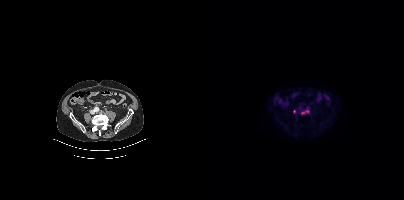
Technique: Paired axial CT (left) and PSMA PET (right), [18F]PSMA-1007 tracer. slice position z = -698 mm.
Findings: Coordinates are pixels of the whole 404×200 image, on the PET (right) panel. PSMA-avid tumor lesion bounding box (x0,y0,x1,y1): [302,109,309,114]. Small PSMA-avid focus (2 to 4 PET voxels across) near (center x, center y): (294, 111).